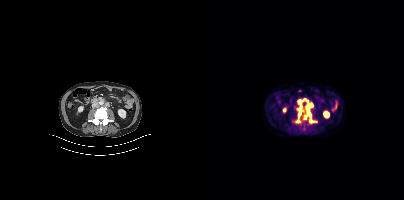
Findings: Coordinates are pixels of the whole 404×200 image, on the PET (right) panel. (showing 4 of 5 foci) PSMA-avid tumor lesion bounding boxes (x1, y1, x2, y2): x1=303 y1=103 x2=316 y2=123 | x1=296 y1=110 x2=303 y2=122 | x1=298 y1=100 x2=301 y2=108 | x1=303 y1=98 x2=308 y2=101.
- Left: CT. Right: PSMA PET, same axial level, 18F tracer
- acquired on Siemens Biograph mCT Flow 20
- slice position z = -776 mm